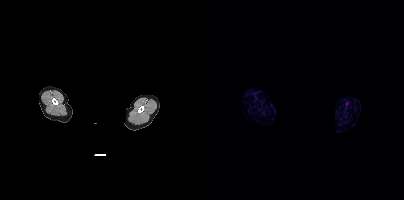
Face de-identified by blanking a block of the head.
No tumor lesions annotated on this slice.